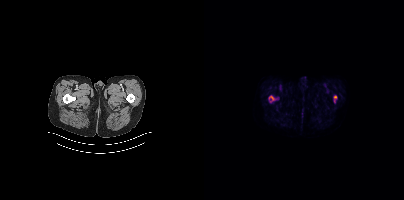
{"image_size":[404,200],"boxes_on":"pet_panel","coord_format":"x0,y0,x1,y1","partial":true,"lesion_bboxes":[[269,96,274,100]],"small_foci_centers":[[335,97]],"modality":"PSMA PET/CT","view":"axial","tracer":"[18F]PSMA-1007"}